modality: PSMA PET/CT | tracer: 18F-PSMA | view: axial
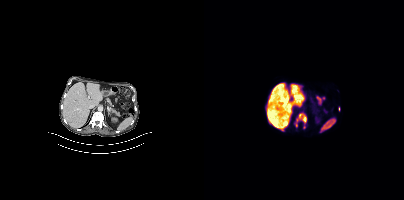
Coordinates are pixels of the whole 404×200 image, on the PET (right) panel. (showing 2 of 5 foci) PSMA-avid tumor lesion bounding box (x0,y0,x1,y1): [299,113,306,122]. Small PSMA-avid focus (2 to 4 PET voxels across) near (center x, center y): (296, 125).